Paired axial CT (left) and PSMA PET (right), [18F]PSMA-1007 tracer. PET matrix 200×200, 4.1 mm in-plane voxel size.
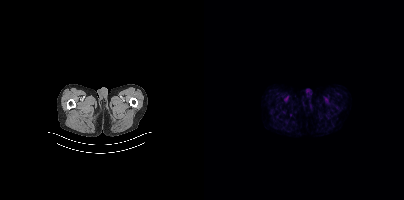
No PSMA-avid tumor lesions on this slice.